Technique: Two-panel axial: CT | PSMA PET, 18F tracer. slice 277 of 413.
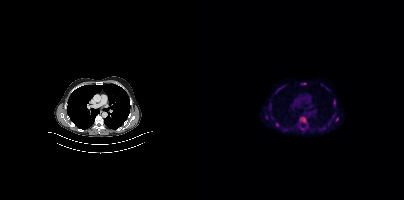
Findings: Coordinates are pixels of the whole 404×200 image, on the PET (right) panel. (showing 6 of 8 foci) PSMA-avid tumor lesion bounding boxes (x1, y1, x2, y2): x1=300 y1=82 x2=306 y2=85 / x1=335 y1=117 x2=338 y2=121 / x1=333 y1=102 x2=335 y2=106. Small PSMA-avid foci (2 to 4 PET voxels across) near (center x, center y): (329, 123) / (277, 90) / (333, 116).